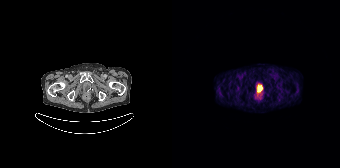
No tumor lesions annotated on this slice. Two-panel axial: CT | PSMA PET, 68Ga-PSMA tracer. Acquired on Siemens Biograph 64-4R TruePoint. Slice position z = -1573 mm.